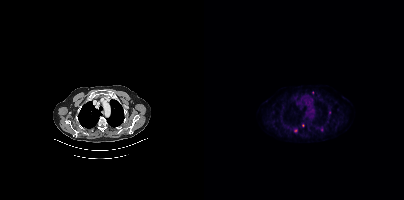
Findings: Only PSMA-avid lesion pieces thinner than 2 PET voxels on this slice (not listed).
Technique: Left: CT. Right: PSMA PET, same axial level, 18F tracer. PET matrix 200×200, 4.1 mm in-plane voxel size.